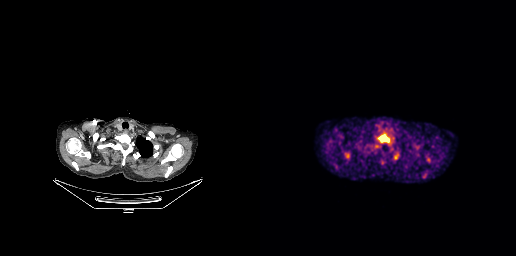
Findings: Coordinates are pixels of the whole 516×256 image, on the PET (right) panel. PSMA-avid tumor lesion bounding box (x0, y0)-(x1, y1): (378, 134)-(389, 142).
- Two-panel axial: CT | PSMA PET, [18F]PSMA-1007 tracer